- Paired axial CT (left) and PSMA PET (right), [18F]PSMA-1007 tracer
- slice 198 of 401
- PET matrix 200×200, 4.1 mm in-plane voxel size
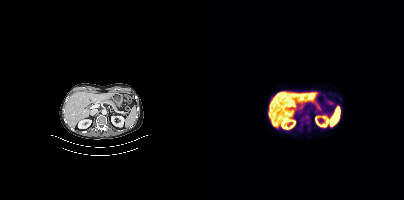
Findings: Negative for PSMA-avid disease on this slice.